- Two-panel axial: CT | PSMA PET, [18F]PSMA-1007 tracer
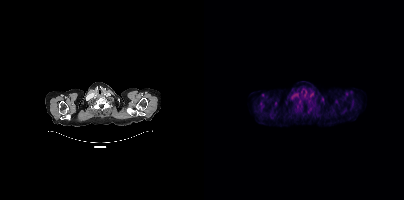
Findings: No PSMA-avid tumor lesions on this slice.